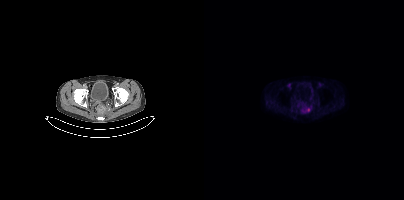
Coordinates are pixels of the whole 404×200 image, on the PET (right) panel. PSMA-avid tumor lesion bounding box (x0,y0,x1,y1): [302,108,310,112].